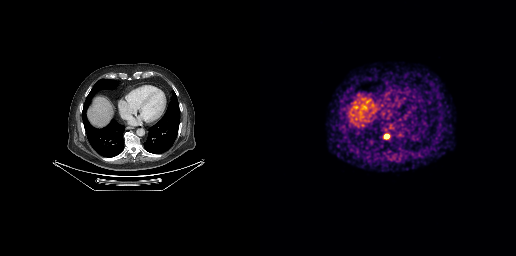
Coordinates are pixels of the whole 516×256 image, on the PET (right) panel. PSMA-avid tumor lesion bounding box (x1, y1, x2, y2): x1=385 y1=134 x2=388 y2=138.
modality: PSMA PET/CT | tracer: [68Ga]Ga-PSMA-11 | view: axial